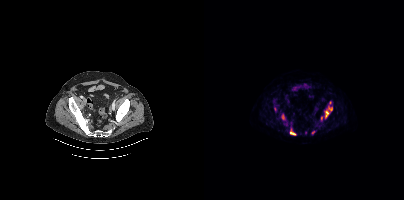
{"modality":"PSMA PET/CT","view":"axial","tracer":"18F-PSMA","image_size":[404,200],"boxes_on":"pet_panel","coord_format":"x0,y0,x1,y1","partial":true,"lesion_bboxes":[[324,106,332,117],[290,129,296,135],[282,115,284,119]],"small_foci_centers":[[313,132],[321,118]]}